Two-panel axial: CT | PSMA PET, [18F]PSMA-1007 tracer. PET matrix 256×256, 2.7 mm in-plane voxel size.
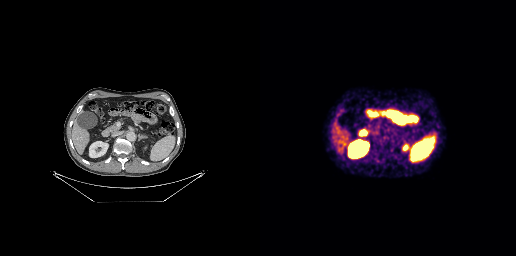
This slice has no annotated PSMA-avid lesion.